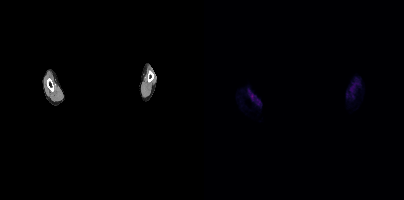
{"modality":"PSMA PET/CT","view":"axial","tracer":"18F-PSMA","image_size":[404,200],"boxes_on":"pet_panel","coord_format":"x0,y0,x1,y1","psma_avid_lesions":false,"redaction":"face masked with black rectangle"}